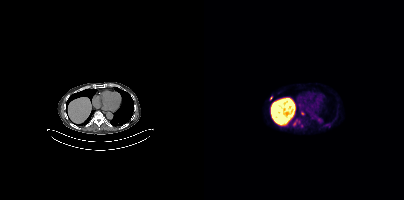
- Two-panel axial: CT | PSMA PET, 18F tracer
- slice 233 of 385
- PET matrix 200×200, 4.1 mm in-plane voxel size
Findings: Coordinates are pixels of the whole 404×200 image, on the PET (right) panel. PSMA-avid tumor lesion bounding box (x0,y0,x1,y1): [292,121,296,126]. Small PSMA-avid foci (2 to 4 PET voxels across) near (center x, center y): (301, 125) (271, 98) (302, 113).